- Left: CT. Right: PSMA PET, same axial level, 18F-PSMA tracer
- PET matrix 168×168, 4.1 mm in-plane voxel size
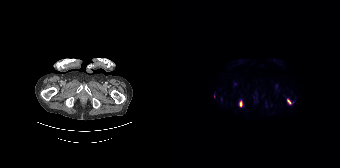
Findings: Coordinates are pixels of the whole 340×168 image, on the PET (right) panel. (showing 2 of 3 foci) PSMA-avid tumor lesion bounding boxes (x0, y0)-(x1, y1): (239, 100)-(242, 106) / (287, 99)-(291, 104).